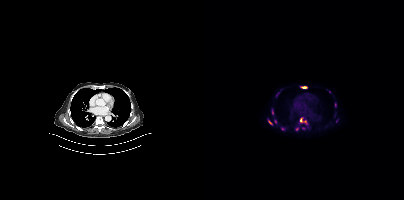
{"modality":"PSMA PET/CT","view":"axial","tracer":"18F-PSMA","image_size":[404,200],"boxes_on":"pet_panel","coord_format":"x0,y0,x1,y1","partial":true,"lesion_bboxes":[],"small_foci_centers":[[300,119],[270,122]]}